- Left: CT. Right: PSMA PET, same axial level, 18F-PSMA tracer
- acquired on Siemens Biograph mCT Flow 20
- slice position z = -102 mm
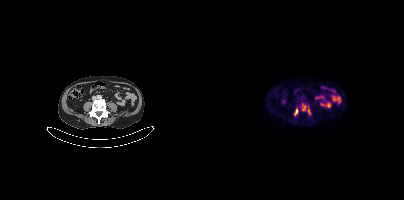
Findings: Coordinates are pixels of the whole 404×200 image, on the PET (right) panel. PSMA-avid tumor lesion bounding boxes (x0,y0,x1,y1): [302,104,306,110]; [294,108,298,115]; [308,109,310,114].